Two-panel axial: CT | PSMA PET, [18F]PSMA-1007 tracer. Acquired on GE Discovery 690.
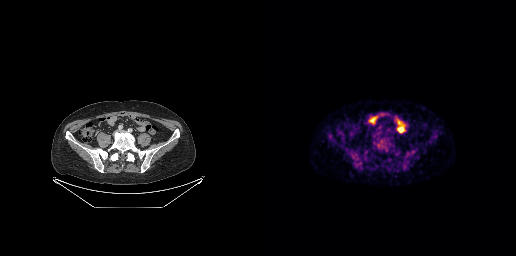
No PSMA-avid tumor lesions on this slice.